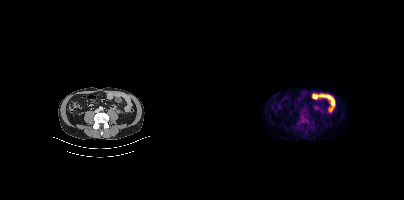
Two-panel axial: CT | PSMA PET, [18F]PSMA-1007 tracer. Slice 147 of 448. Coordinates are pixels of the whole 404×200 image, on the PET (right) panel. PSMA-avid tumor lesion bounding box (x0, y0)-(x1, y1): (302, 114)-(312, 125).